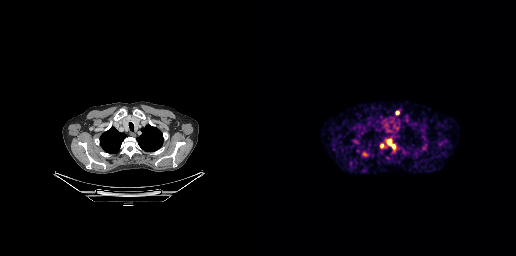
Coordinates are pixels of the whole 516×256 image, on the PET (right) panel. PSMA-avid tumor lesion bounding boxes (x1, y1, x2, y2): x1=388 y1=140 x2=395 y2=149 | x1=363 y1=152 x2=367 y2=156. Small PSMA-avid foci (2 to 4 PET voxels across) near (center x, center y): (423, 147) | (397, 112) | (382, 145).